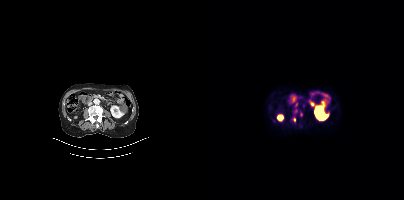
Left: CT. Right: PSMA PET, same axial level, [68Ga]Ga-PSMA-11 tracer. Slice 159 of 409. Coordinates are pixels of the whole 404×200 image, on the PET (right) panel. (showing 2 of 3 foci) Small PSMA-avid foci (2 to 4 PET voxels across) near (center x, center y): (294, 119); (303, 105).